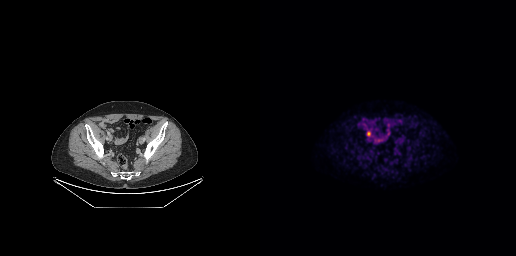
Coordinates are pixels of the whole 516×256 image, on the PET (right) panel. PSMA-avid tumor lesion bounding box (x0, y0)-(x1, y1): (367, 131)-(370, 136).